Left: CT. Right: PSMA PET, same axial level, 18F tracer.
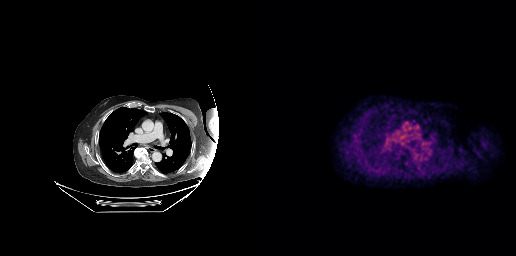
No tumor lesions annotated on this slice.